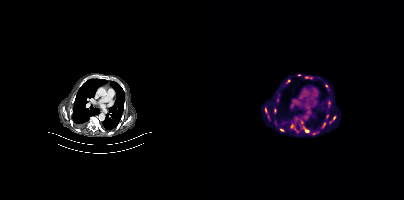
Technique: Two-panel axial: CT | PSMA PET, [18F]PSMA-1007 tracer.
Findings: Coordinates are pixels of the whole 404×200 image, on the PET (right) panel. (showing 9 of 12 foci) PSMA-avid tumor lesion bounding boxes (x1, y1, x2, y2): x1=300 y1=120 x2=308 y2=132 / x1=265 y1=107 x2=270 y2=120 / x1=290 y1=124 x2=298 y2=131 / x1=274 y1=108 x2=276 y2=113 / x1=333 y1=116 x2=335 y2=120. Small PSMA-avid foci (2 to 4 PET voxels across) near (center x, center y): (327, 116) / (296, 119) / (330, 122) / (324, 123).